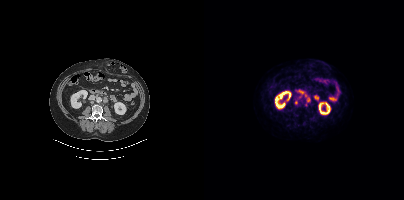
Technique: Two-panel axial: CT | PSMA PET, [18F]PSMA-1007 tracer. PET matrix 200×200, 4.1 mm in-plane voxel size.
Findings: Coordinates are pixels of the whole 404×200 image, on the PET (right) panel. PSMA-avid tumor lesion bounding box (x0, y0)-(x1, y1): (298, 93)-(308, 99). Small PSMA-avid foci (2 to 4 PET voxels across) near (center x, center y): (308, 100) | (295, 102).